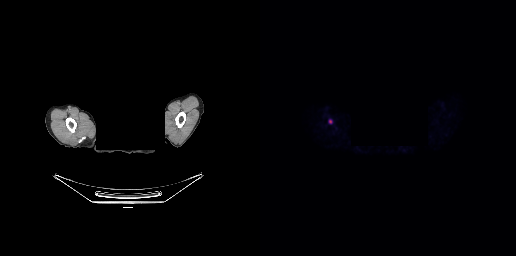
modality: PSMA PET/CT | tracer: 18F-PSMA | view: axial | deidentification: privacy mask over head
Coordinates are pixels of the whole 516×256 image, on the PET (right) panel. PSMA-avid tumor lesion bounding box (x0, y0)-(x1, y1): (329, 119)-(332, 123).